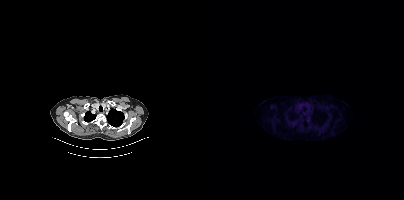
- Left: CT. Right: PSMA PET, same axial level, [18F]PSMA-1007 tracer
- acquired on Siemens Biograph mCT Flow 20
Findings: Coordinates are pixels of the whole 404×200 image, on the PET (right) panel. Small PSMA-avid focus (2 to 4 PET voxels across) near (center x, center y): (308, 120).